Paired axial CT (left) and PSMA PET (right), [68Ga]Ga-PSMA-11 tracer. Acquired on Siemens Biograph mCT Flow 20. Slice 125 of 397. PET matrix 200×200, 4.1 mm in-plane voxel size.
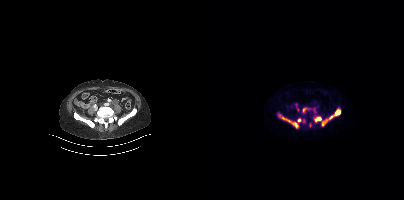
Coordinates are pixels of the whole 404×200 image, on the PET (right) panel. PSMA-avid tumor lesion bounding boxes (partial; 1 more focus not listed):
| # | x0 | y0 | x1 | y1 |
|---|---|---|---|---|
| 1 | 277 | 112 | 300 | 128 |
| 2 | 315 | 117 | 328 | 126 |
| 3 | 330 | 109 | 340 | 118 |
| 4 | 302 | 107 | 307 | 112 |
Small PSMA-avid foci (2 to 4 PET voxels across) near (center x, center y): (310, 125); (304, 121).